Two-panel axial: CT | PSMA PET, 18F tracer. Acquired on Siemens Biograph mCT Flow 20.
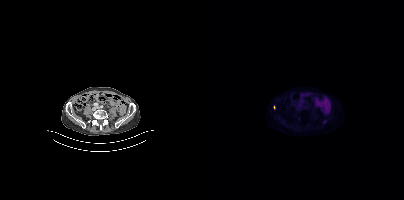
Coordinates are pixels of the whole 404×200 image, on the PET (right) panel. (showing 1 of 2 foci) Small PSMA-avid focus (2 to 4 PET voxels across) near (center x, center y): (324, 121).